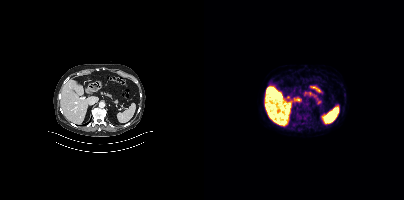
Findings: This slice has no annotated PSMA-avid lesion.
Technique: Two-panel axial: CT | PSMA PET, 18F tracer.